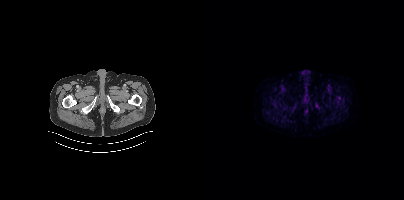
Two-panel axial: CT | PSMA PET, [18F]PSMA-1007 tracer. Acquired on Siemens Biograph mCT Flow 20. Slice position z = -910 mm. This slice has no annotated PSMA-avid lesion.